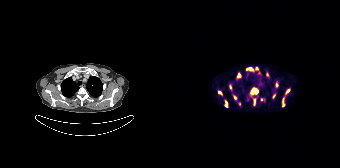
{"modality":"PSMA PET/CT","view":"axial","tracer":"68Ga","image_size":[340,168],"boxes_on":"pet_panel","coord_format":"x0,y0,x1,y1","partial":true,"lesion_bboxes":[[251,88,258,94],[238,73,240,77],[225,101,227,106],[286,89,289,93]],"small_foci_centers":[[219,92],[239,103],[250,69],[274,96],[254,100],[230,87],[261,99],[283,105],[256,67],[276,84],[234,97]]}